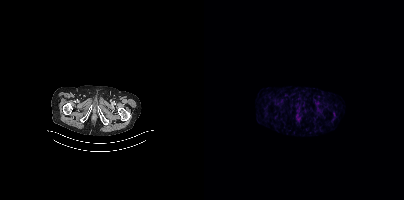
No PSMA-avid tumor lesions on this slice.